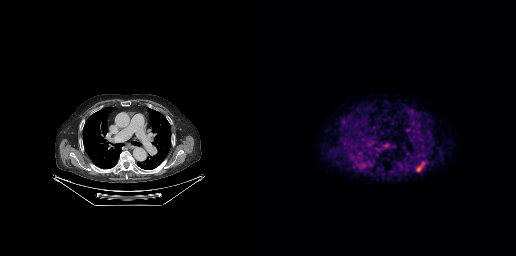
Coordinates are pixels of the whole 516×256 image, on the PET (right) panel. PSMA-avid tumor lesion bounding box (x0, y0)-(x1, y1): (416, 161)-(425, 171).
modality: PSMA PET/CT | tracer: 18F-PSMA | view: axial | PET matrix: 256×256